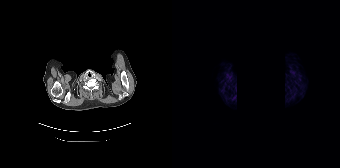
Findings: No PSMA-avid tumor lesions on this slice.
Technique: Paired axial CT (left) and PSMA PET (right), 68Ga-PSMA tracer. slice position z = -860 mm.
Note: An anonymization step blacked out a rectangle in this scan.